- Two-panel axial: CT | PSMA PET, 18F tracer
- slice 115 of 403
- PET matrix 200×200, 4.1 mm in-plane voxel size
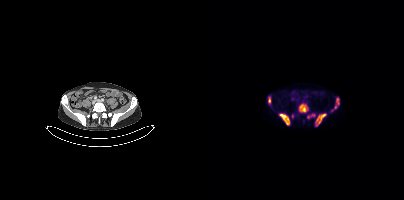
Findings: Coordinates are pixels of the whole 404×200 image, on the PET (right) panel. (showing 6 of 7 foci) PSMA-avid tumor lesion bounding boxes (x1, y1, x2, y2): x1=315 y1=113 x2=326 y2=126 | x1=299 y1=103 x2=308 y2=112 | x1=279 y1=113 x2=289 y2=124 | x1=334 y1=97 x2=339 y2=108 | x1=307 y1=114 x2=315 y2=118 | x1=268 y1=96 x2=270 y2=103.